modality: PSMA PET/CT | tracer: [18F]PSMA-1007 | view: axial
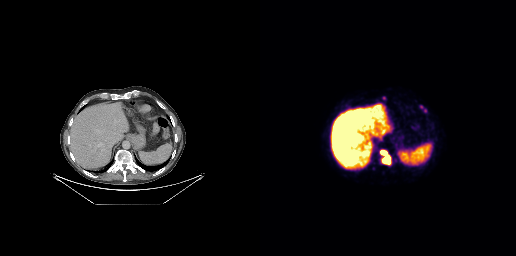
Coordinates are pixels of the whole 516×256 image, on the PET (right) panel. PSMA-avid tumor lesion bounding box (x0, y0)-(x1, y1): (380, 150)-(391, 164). Small PSMA-avid foci (2 to 4 PET voxels across) near (center x, center y): (383, 97); (425, 110); (421, 107).